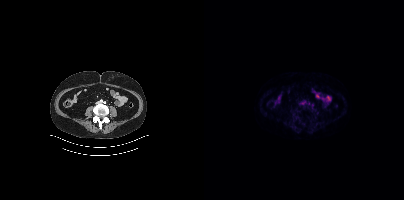
Negative for PSMA-avid disease on this slice. Left: CT. Right: PSMA PET, same axial level, 18F tracer. PET matrix 200×200, 4.1 mm in-plane voxel size.